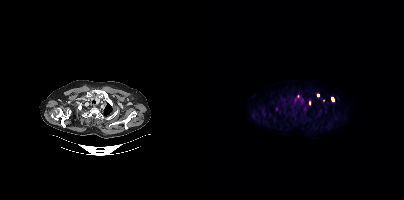
Technique: Left: CT. Right: PSMA PET, same axial level, 18F tracer.
Findings: Coordinates are pixels of the whole 404×200 image, on the PET (right) panel. (showing 5 of 6 foci) PSMA-avid tumor lesion bounding box (x0,y0,x1,y1): [331,97,334,101]. Small PSMA-avid foci (2 to 4 PET voxels across) near (center x, center y): (318, 94); (309, 102); (276, 109); (298, 96).